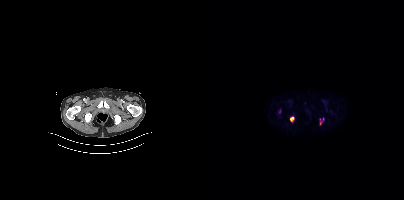
modality: PSMA PET/CT | tracer: [18F]PSMA-1007 | view: axial
Coordinates are pixels of the whole 404×200 image, on the PET (right) panel. PSMA-avid tumor lesion bounding box (x1, y1, x2, y2): x1=290 y1=117 x2=293 y2=121. Small PSMA-avid focus (2 to 4 PET voxels across) near (center x, center y): (320, 123).